Technique: Two-panel axial: CT | PSMA PET, 18F-PSMA tracer. acquired on Siemens Biograph mCT Flow 20. slice 241 of 508.
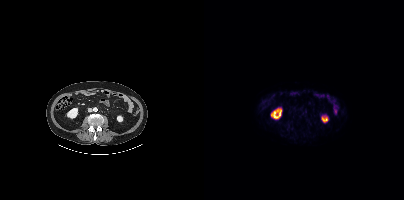
Findings: Negative for PSMA-avid disease on this slice.